Left: CT. Right: PSMA PET, same axial level, [68Ga]Ga-PSMA-11 tracer. PET matrix 168×168, 4.1 mm in-plane voxel size.
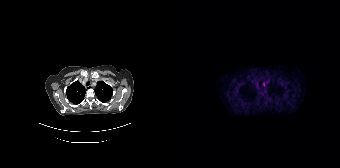
Coordinates are pixels of the whole 340×168 image, on the PET (right) panel. Small PSMA-avid focus (2 to 4 PET voxels across) near (center x, center y): (263, 84).